- Paired axial CT (left) and PSMA PET (right), [18F]PSMA-1007 tracer
- slice position z = -755 mm
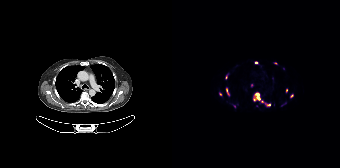
Findings: Coordinates are pixels of the whole 340×168 image, on the PET (right) panel. (showing 10 of 13 foci) PSMA-avid tumor lesion bounding boxes (x1, y1, x2, y2): x1=253 y1=92 x2=270 y2=106; x1=226 y1=87 x2=229 y2=96; x1=225 y1=75 x2=227 y2=79. Small PSMA-avid foci (2 to 4 PET voxels across) near (center x, center y): (291, 95); (220, 93); (275, 63); (256, 62); (286, 90); (251, 85); (234, 106).